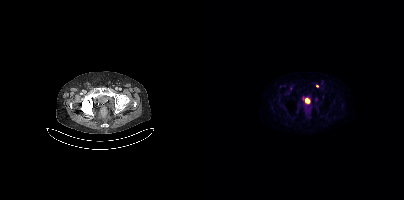
Coordinates are pixels of the whole 404×200 image, on the PET (right) panel. Small PSMA-avid focus (2 to 4 PET voxels across) near (center x, center y): (317, 85). Left: CT. Right: PSMA PET, same axial level, 18F-PSMA tracer. Slice 66 of 395. PET matrix 200×200, 4.1 mm in-plane voxel size.